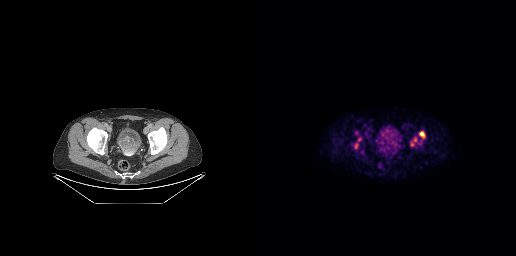
{"modality":"PSMA PET/CT","view":"axial","tracer":"18F-PSMA","image_size":[516,256],"boxes_on":"pet_panel","coord_format":"x0,y0,x1,y1","partial":true,"lesion_bboxes":[[419,131,425,138],[411,137,417,146]],"small_foci_centers":[[355,144]]}